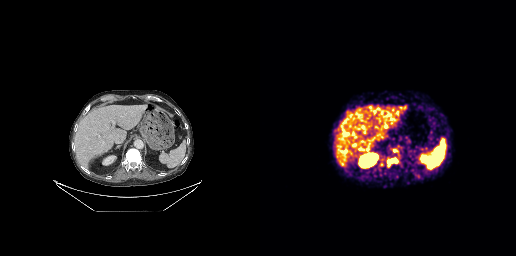
Coordinates are pixels of the whole 516×256 image, on the PET (right) panel. PSMA-avid tumor lesion bounding boxes (x0, y0)-(x1, y1): (387, 158)-(399, 167) / (392, 148)-(398, 152). Small PSMA-avid focus (2 to 4 PET voxels across) near (center x, center y): (381, 164). Left: CT. Right: PSMA PET, same axial level, 68Ga-PSMA tracer.